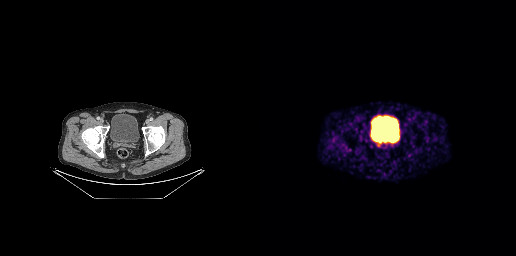
Technique: Left: CT. Right: PSMA PET, same axial level, [68Ga]Ga-PSMA-11 tracer. slice 52 of 263. PET matrix 256×256, 2.7 mm in-plane voxel size.
Findings: Coordinates are pixels of the whole 516×256 image, on the PET (right) panel. Small PSMA-avid focus (2 to 4 PET voxels across) near (center x, center y): (379, 142).